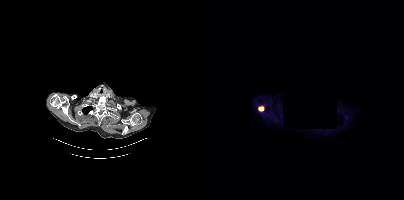
{"modality":"PSMA PET/CT","view":"axial","tracer":"18F-PSMA","image_size":[404,200],"boxes_on":"pet_panel","coord_format":"x0,y0,x1,y1","lesion_bboxes":[[258,106,263,111]],"deidentification":"region blacked out before release"}